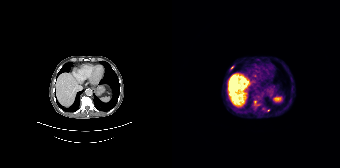
{"modality":"PSMA PET/CT","view":"axial","tracer":"68Ga-PSMA","image_size":[340,168],"boxes_on":"pet_panel","coord_format":"x0,y0,x1,y1","lesion_bboxes":[[252,99,261,109]],"small_foci_centers":[[268,110],[263,108],[232,67],[291,78],[258,59]]}